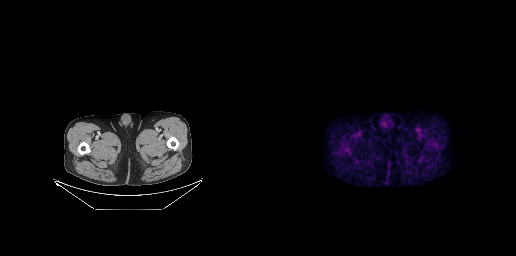
modality: PSMA PET/CT | tracer: 18F | view: axial | PET matrix: 256×256
This slice has no annotated PSMA-avid lesion.